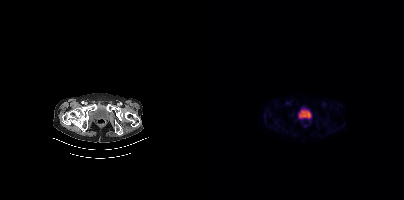
{"modality":"PSMA PET/CT","view":"axial","tracer":"68Ga-PSMA","image_size":[404,200],"boxes_on":"pet_panel","coord_format":"x0,y0,x1,y1","psma_avid_lesions":false}